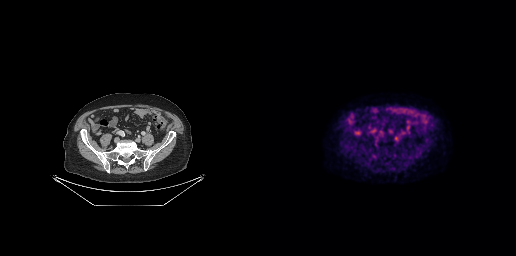
{"modality":"PSMA PET/CT","view":"axial","tracer":"[18F]PSMA-1007","image_size":[516,256],"boxes_on":"pet_panel","coord_format":"x0,y0,x1,y1","lesion_bboxes":[],"small_foci_centers":[[396,138]]}